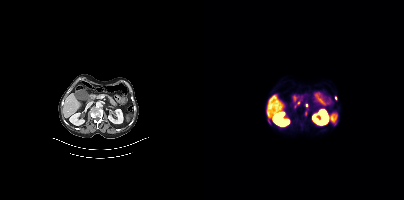
Coordinates are pixels of the whole 404×200 image, on the PET (right) panel. (showing 4 of 6 foci) PSMA-avid tumor lesion bounding box (x0,y0,x1,y1): [268,118,270,123]. Small PSMA-avid foci (2 to 4 PET voxels across) near (center x, center y): (306, 113); (335, 98); (298, 102).